modality: PSMA PET/CT | tracer: 68Ga-PSMA | view: axial | redaction: rectangular block over head set to black
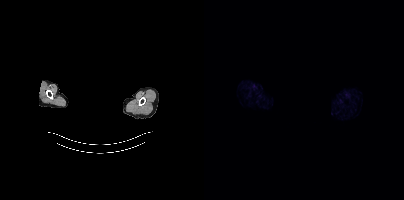
No PSMA-avid tumor lesions on this slice.